Two-panel axial: CT | PSMA PET, [18F]PSMA-1007 tracer. PET matrix 256×256, 2.7 mm in-plane voxel size.
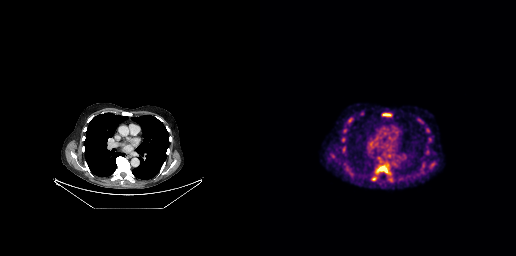
Coordinates are pixels of the whole 516×256 image, on the PET (right) panel. (showing 5 of 6 foci) PSMA-avid tumor lesion bounding boxes (x0,y0,x1,y1): [376,164,390,173]; [382,113,391,116]; [347,118,352,123]. Small PSMA-avid foci (2 to 4 PET voxels across) near (center x, center y): (343, 139); (373, 178).